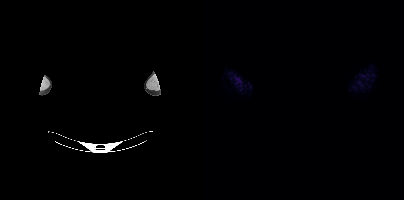
{"modality":"PSMA PET/CT","view":"axial","tracer":"18F","image_size":[404,200],"boxes_on":"pet_panel","coord_format":"x0,y0,x1,y1","de-identification":"facial region redacted","psma_avid_lesions":false}